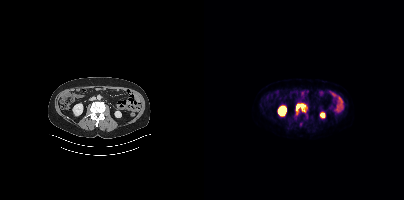
Coordinates are pixels of the whole 404×200 image, on the PET (right) panel. (showing 1 of 2 foci) PSMA-avid tumor lesion bounding box (x1, y1, x2, y2): x1=296 y1=104 x2=305 y2=110.